modality: PSMA PET/CT | tracer: [18F]PSMA-1007 | view: axial
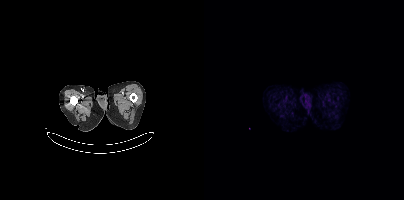
No tumor lesions annotated on this slice.